- Left: CT. Right: PSMA PET, same axial level, 18F tracer
- PET matrix 200×200, 4.1 mm in-plane voxel size
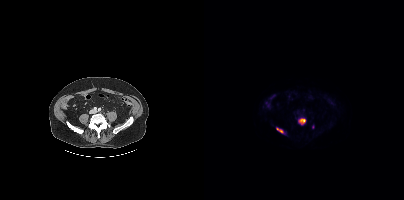
Findings: Coordinates are pixels of the whole 404×200 image, on the PET (right) panel. (showing 2 of 3 foci) PSMA-avid tumor lesion bounding boxes (x0,y0,x1,y1): [299,118,305,124]; [276,128,283,133].